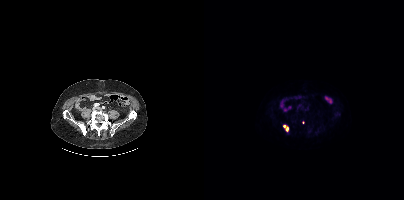
Two-panel axial: CT | PSMA PET, [18F]PSMA-1007 tracer. Slice 130 of 389. PET matrix 200×200, 4.1 mm in-plane voxel size. Coordinates are pixels of the whole 404×200 image, on the PET (right) panel. (showing 1 of 2 foci) PSMA-avid tumor lesion bounding box (x0, y0)-(x1, y1): (283, 125)-(288, 131).